Left: CT. Right: PSMA PET, same axial level, 68Ga-PSMA tracer. Slice position z = -1388 mm. PET matrix 200×200, 4.1 mm in-plane voxel size.
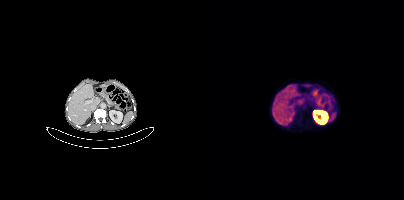
No PSMA-avid tumor lesions on this slice.